- Two-panel axial: CT | PSMA PET, 18F-PSMA tracer
- slice position z = -640 mm
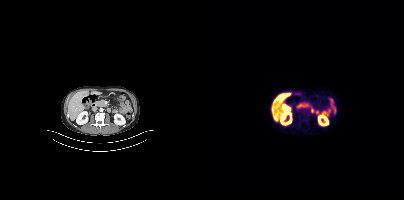
Findings: No PSMA-avid tumor lesions on this slice.